Technique: Paired axial CT (left) and PSMA PET (right), 68Ga-PSMA tracer. acquired on Siemens Biograph 64-4R TruePoint. PET matrix 168×168, 4.1 mm in-plane voxel size.
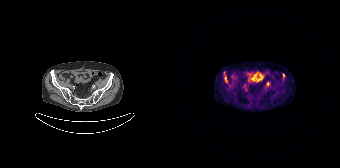
Findings: Coordinates are pixels of the whole 340×168 image, on the PET (right) panel. (showing 2 of 3 foci) Small PSMA-avid foci (2 to 4 PET voxels across) near (center x, center y): (268, 83) (283, 75).